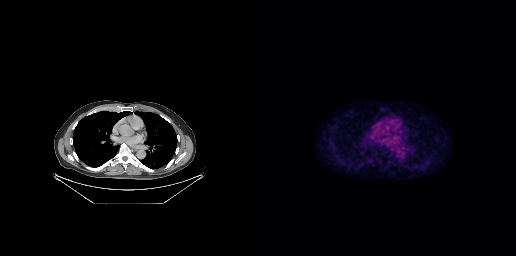
Negative for PSMA-avid disease on this slice.